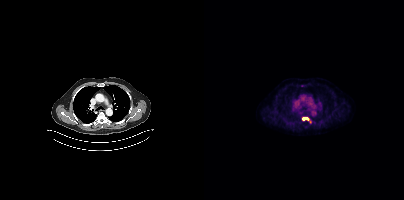
Coordinates are pixels of the whole 404×200 image, on the PET (right) panel. (showing 1 of 2 foci) PSMA-avid tumor lesion bounding box (x1, y1, x2, y2): x1=302 y1=117 x2=308 y2=120.
modality: PSMA PET/CT | tracer: [18F]PSMA-1007 | view: axial